modality: PSMA PET/CT | tracer: 68Ga | view: axial | PET matrix: 200×200
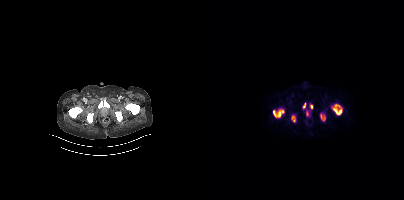
No tumor lesions annotated on this slice.